Any black rectangle over the head is a privacy mask, not anatomy. Left: CT. Right: PSMA PET, same axial level, 18F tracer. Acquired on Siemens Biograph mCT Flow 20. Slice position z = -122 mm. PET matrix 200×200, 4.1 mm in-plane voxel size.
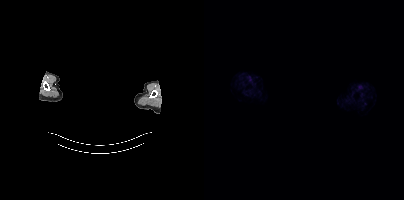
No PSMA-avid tumor lesions on this slice.